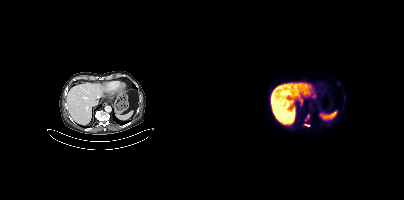
Findings: Coordinates are pixels of the whole 404×200 image, on the PET (right) panel. Small PSMA-avid foci (2 to 4 PET voxels across) near (center x, center y): (308, 125) | (344, 98) | (307, 117) | (304, 124).
Technique: Paired axial CT (left) and PSMA PET (right), [18F]PSMA-1007 tracer. slice 235 of 403. PET matrix 200×200, 4.1 mm in-plane voxel size.